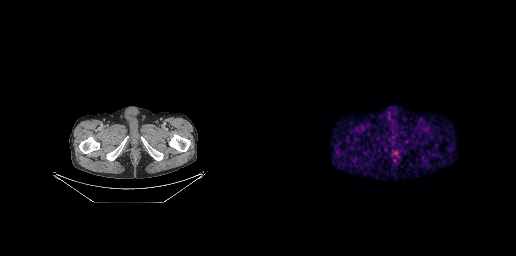
Two-panel axial: CT | PSMA PET, [68Ga]Ga-PSMA-11 tracer. This slice has no annotated PSMA-avid lesion.